Two-panel axial: CT | PSMA PET, [68Ga]Ga-PSMA-11 tracer. PET matrix 256×256, 2.7 mm in-plane voxel size.
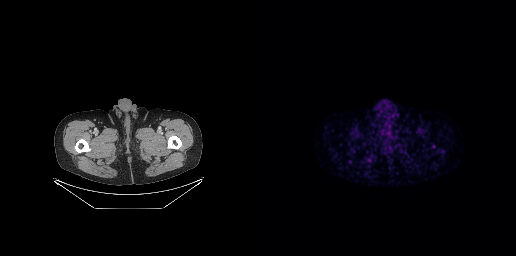
No tumor lesions annotated on this slice.